- Paired axial CT (left) and PSMA PET (right), 18F tracer
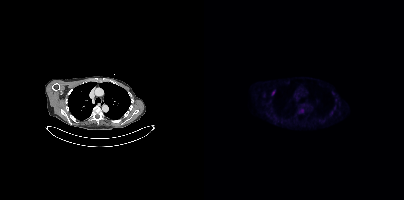
Findings: Coordinates are pixels of the whole 404×200 image, on the PET (right) panel. (showing 2 of 3 foci) PSMA-avid tumor lesion bounding box (x0,y0,x1,y1): [299,108,303,112]. Small PSMA-avid focus (2 to 4 PET voxels across) near (center x, center y): (273, 92).